- Two-panel axial: CT | PSMA PET, [18F]PSMA-1007 tracer
- acquired on GE Discovery 690
- PET matrix 256×256, 2.7 mm in-plane voxel size
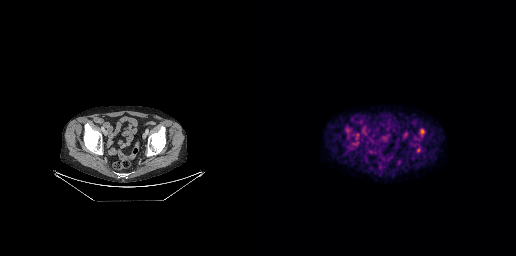
Findings: Coordinates are pixels of the whole 516×256 image, on the PET (right) panel. (showing 1 of 2 foci) PSMA-avid tumor lesion bounding box (x0,y0,x1,y1): [419,128,425,136].